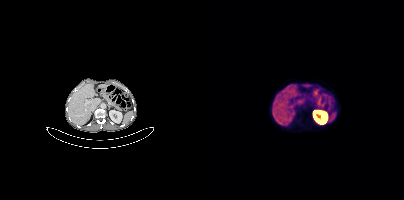
{"modality":"PSMA PET/CT","view":"axial","tracer":"68Ga-PSMA","image_size":[404,200],"boxes_on":"pet_panel","coord_format":"x0,y0,x1,y1","psma_avid_lesions":false}